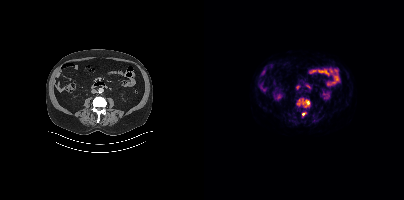
{"modality":"PSMA PET/CT","view":"axial","tracer":"18F-PSMA","image_size":[404,200],"boxes_on":"pet_panel","coord_format":"x0,y0,x1,y1","lesion_bboxes":[[296,98,310,107]],"small_foci_centers":[[303,113]]}